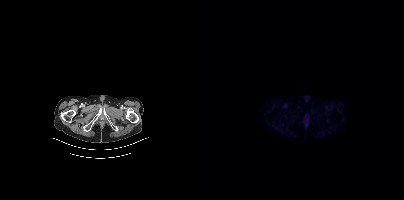
Findings: No PSMA-avid tumor lesions on this slice.
- Paired axial CT (left) and PSMA PET (right), 68Ga-PSMA tracer
- acquired on Siemens Biograph mCT Flow 20
- PET matrix 200×200, 4.1 mm in-plane voxel size